Left: CT. Right: PSMA PET, same axial level, 18F tracer. Acquired on Siemens Biograph mCT Flow 20. Slice 90 of 403.
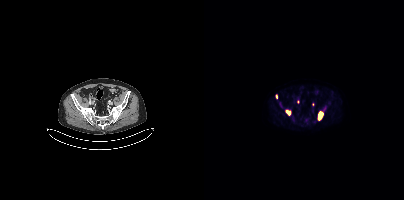
Coordinates are pixels of the whole 404×200 image, on the PET (right) panel. (showing 3 of 5 foci) PSMA-avid tumor lesion bounding box (x0,y0,x1,y1): [317,112,323,120]. Small PSMA-avid foci (2 to 4 PET voxels across) near (center x, center y): (324, 108) (276, 96).